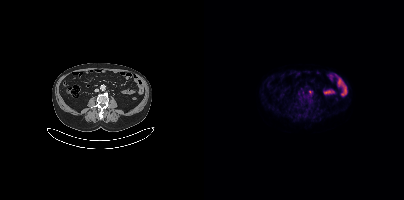
No tumor lesions annotated on this slice. Two-panel axial: CT | PSMA PET, 18F tracer. Acquired on Siemens Biograph mCT Flow 20. PET matrix 200×200, 4.1 mm in-plane voxel size.